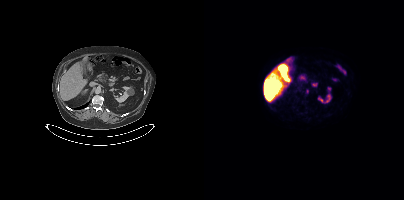
Coordinates are pixels of the whole 404×200 image, on the PET (right) panel. PSMA-avid tumor lesion bounding box (x0,y0,x1,y1): [306,89,308,93].